Paired axial CT (left) and PSMA PET (right), [18F]PSMA-1007 tracer.
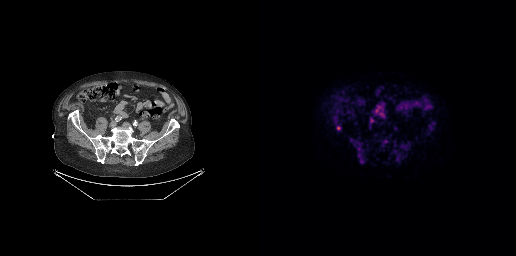
Coordinates are pixels of the whole 516×256 image, on the PET (right) panel. Small PSMA-avid focus (2 to 4 PET voxels across) near (center x, center y): (338, 127).